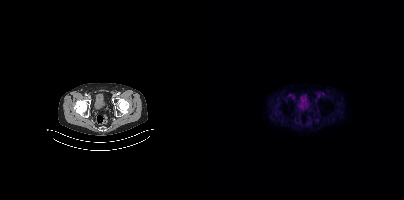
Paired axial CT (left) and PSMA PET (right), 18F tracer. Slice position z = -917 mm. PET matrix 200×200, 4.1 mm in-plane voxel size. No tumor lesions annotated on this slice.